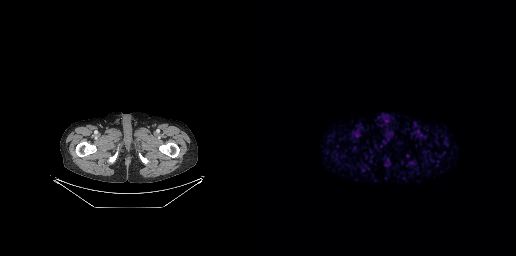
{"modality":"PSMA PET/CT","view":"axial","tracer":"68Ga-PSMA","image_size":[516,256],"boxes_on":"pet_panel","coord_format":"x0,y0,x1,y1","psma_avid_lesions":false}